Two-panel axial: CT | PSMA PET, [68Ga]Ga-PSMA-11 tracer.
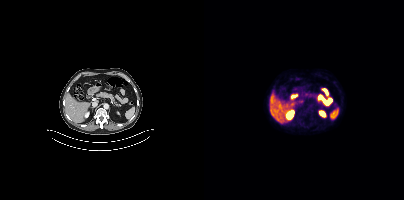
Negative for PSMA-avid disease on this slice.